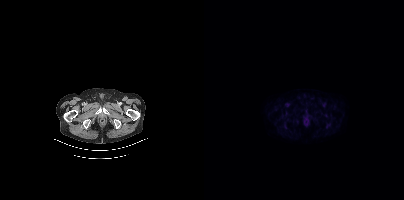
Technique: Two-panel axial: CT | PSMA PET, 18F tracer. acquired on Siemens Biograph mCT Flow 20. slice 48 of 383. PET matrix 200×200, 4.1 mm in-plane voxel size.
Findings: Negative for PSMA-avid disease on this slice.